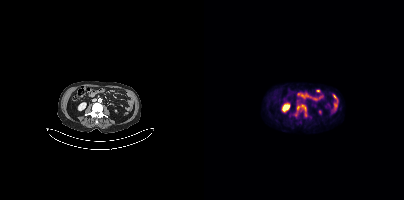
Coordinates are pixels of the whole 404×200 image, on the PET (right) panel. PSMA-avid tumor lesion bounding box (x0,y0,x1,y1): [297,104,306,116]. Small PSMA-avid focus (2 to 4 PET voxels across) near (center x, center y): (295, 114).